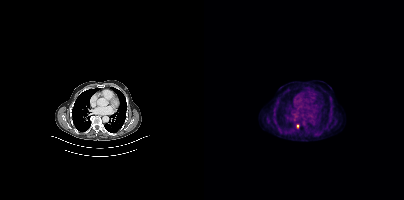
modality: PSMA PET/CT | tracer: 18F-PSMA | view: axial
Coordinates are pixels of the whole 404×200 image, on the PET (right) panel. PSMA-avid tumor lesion bounding box (x1, y1, x2, y2): x1=296 y1=124 x2=299 y2=128.